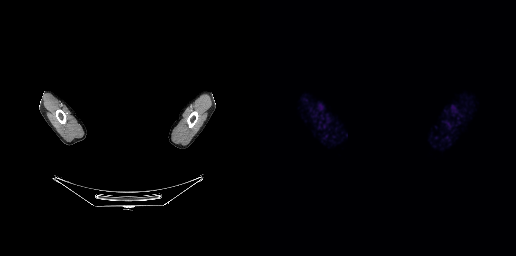
{"modality":"PSMA PET/CT","view":"axial","tracer":"68Ga","image_size":[516,256],"boxes_on":"pet_panel","coord_format":"x0,y0,x1,y1","de-identification":"rectangular block over head set to black","psma_avid_lesions":false}